Paired axial CT (left) and PSMA PET (right), 68Ga-PSMA tracer. Acquired on GE Discovery 690.
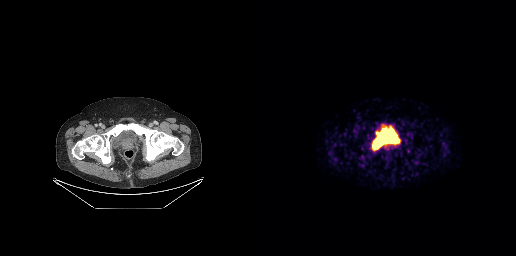
Coordinates are pixels of the whole 516×256 image, on the PET (right) panel. PSMA-avid tumor lesion bounding box (x0,y0,x1,y1): [377,131,381,136].